modality: PSMA PET/CT | tracer: [18F]PSMA-1007 | view: axial
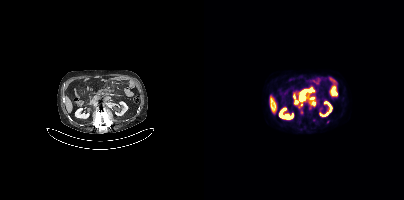
Coordinates are pixels of the whole 404×200 image, on the PET (right) panel. PSMA-avid tumor lesion bounding boxes (x1, y1, x2, y2): x1=299 y1=87 x2=313 y2=100; x1=300 y1=110 x2=303 y2=114. Small PSMA-avid focus (2 to 4 PET voxels across) near (center x, center y): (314, 103).